A rectangle over the head was blacked out to remove identifiable facial features.
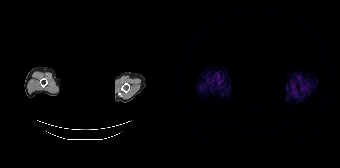
Negative for PSMA-avid disease on this slice.